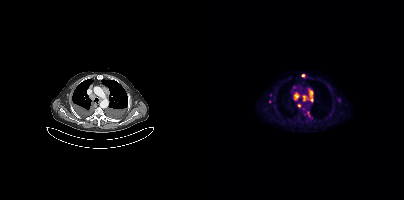
Two-panel axial: CT | PSMA PET, [18F]PSMA-1007 tracer. PET matrix 200×200, 4.1 mm in-plane voxel size. Coordinates are pixels of the whole 404×200 image, on the PET (right) panel. (showing 6 of 7 foci) PSMA-avid tumor lesion bounding boxes (x0,y0,x1,y1): [308,89,313,101] [294,93,298,99] [303,95,306,100]. Small PSMA-avid foci (2 to 4 PET voxels across) near (center x, center y): (302, 75) (299, 105) (269, 101).